Technique: Paired axial CT (left) and PSMA PET (right), [18F]PSMA-1007 tracer. slice 288 of 427. PET matrix 200×200, 4.1 mm in-plane voxel size.
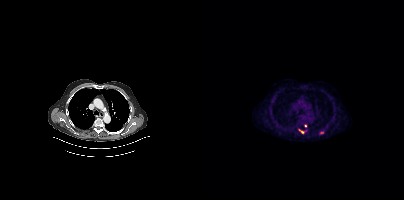
Findings: Coordinates are pixels of the whole 404×200 image, on the PET (right) panel. PSMA-avid tumor lesion bounding box (x0, y0)-(x1, y1): (298, 129)-(304, 133). Small PSMA-avid foci (2 to 4 PET voxels across) near (center x, center y): (321, 132) | (305, 126).